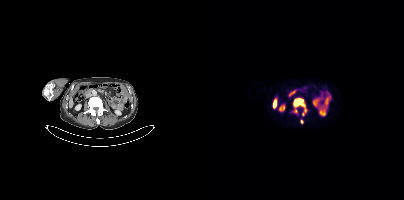
Left: CT. Right: PSMA PET, same axial level, 18F-PSMA tracer. Slice 174 of 409. PET matrix 200×200, 4.1 mm in-plane voxel size.
Coordinates are pixels of the whole 404×200 image, on the PET (right) panel. PSMA-avid tumor lesion bounding boxes:
| # | x0 | y0 | x1 | y1 |
|---|---|---|---|---|
| 1 | 292 | 98 | 306 | 115 |
Small PSMA-avid focus (2 to 4 PET voxels across) near (center x, center y): (301, 121).